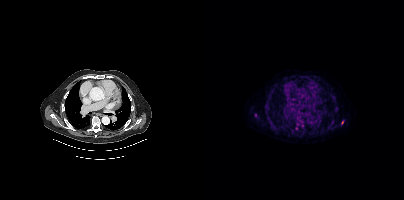
Coordinates are pixels of the whole 404×200 image, on the PET (right) panel. (showing 4 of 6 foci) PSMA-avid tumor lesion bounding box (x1, y1, x2, y2): x1=341 y1=120 x2=343 y2=124. Small PSMA-avid foci (2 to 4 PET voxels across) near (center x, center y): (255, 115); (302, 125); (296, 128).